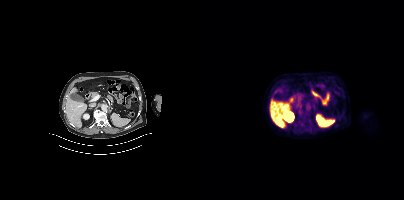
Technique: Left: CT. Right: PSMA PET, same axial level, [18F]PSMA-1007 tracer. slice position z = -1224 mm.
Findings: No tumor lesions annotated on this slice.